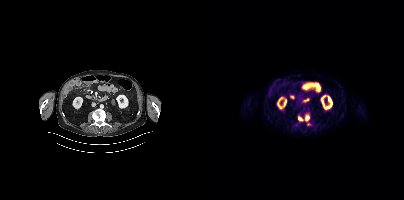
Coordinates are pixels of the whole 404×200 image, on the PET (right) panel. (showing 2 of 3 foci) PSMA-avid tumor lesion bounding boxes (x1, y1, x2, y2): x1=305 y1=115 x2=309 y2=120; x1=298 y1=117 x2=302 y2=120.